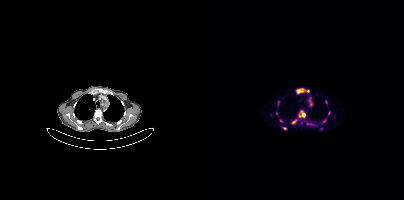
{"modality":"PSMA PET/CT","view":"axial","tracer":"68Ga-PSMA","image_size":[404,200],"boxes_on":"pet_panel","coord_format":"x0,y0,x1,y1","partial":true,"lesion_bboxes":[[297,88,309,93],[308,97,312,104],[301,111,305,116],[278,101,279,105]],"small_foci_centers":[[284,128],[325,101],[276,113],[280,120],[293,121]]}